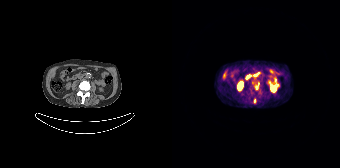
Left: CT. Right: PSMA PET, same axial level, [68Ga]Ga-PSMA-11 tracer. Slice 73 of 165. PET matrix 168×168, 4.1 mm in-plane voxel size.
Coordinates are pixels of the whole 340×168 image, on the PET (right) panel. PSMA-avid tumor lesion bounding boxes:
| # | x0 | y0 | x1 | y1 |
|---|---|---|---|---|
| 1 | 254 | 82 | 259 | 89 |
Small PSMA-avid focus (2 to 4 PET voxels across) near (center x, center y): (254, 100).